- Two-panel axial: CT | PSMA PET, 68Ga-PSMA tracer
- acquired on Siemens Biograph 64-4R TruePoint
- slice 133 of 195
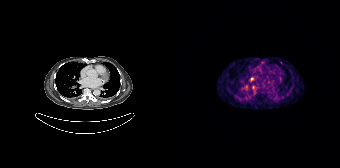
Findings: Coordinates are pixels of the whole 340×168 image, on the PET (right) panel. Small PSMA-avid foci (2 to 4 PET voxels across) near (center x, center y): (251, 79) | (253, 87) | (246, 86).